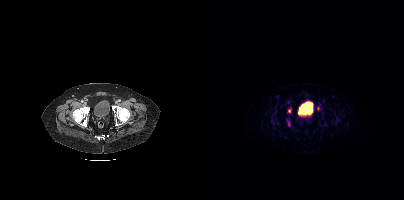
Paired axial CT (left) and PSMA PET (right), 68Ga-PSMA tracer. Slice position z = 323 mm. PET matrix 200×200, 4.1 mm in-plane voxel size. Coordinates are pixels of the whole 404×200 image, on the PET (right) panel. Small PSMA-avid focus (2 to 4 PET voxels across) near (center x, center y): (289, 111).